Left: CT. Right: PSMA PET, same axial level, [18F]PSMA-1007 tracer. Acquired on Siemens Biograph mCT Flow 20. Slice position z = -960 mm. PET matrix 200×200, 4.1 mm in-plane voxel size.
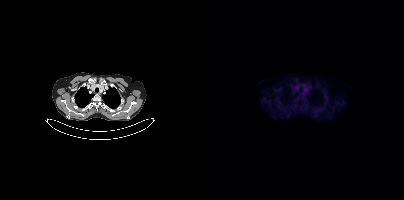
No PSMA-avid tumor lesions on this slice.